- Paired axial CT (left) and PSMA PET (right), 18F tracer
- acquired on Siemens Biograph mCT Flow 20
- PET matrix 200×200, 4.1 mm in-plane voxel size
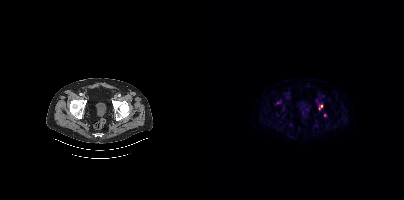
Findings: Coordinates are pixels of the whole 404×200 image, on the PET (right) panel. PSMA-avid tumor lesion bounding box (x0, y0)-(x1, y1): (319, 105)-(322, 109). Small PSMA-avid focus (2 to 4 PET voxels across) near (center x, center y): (324, 115).